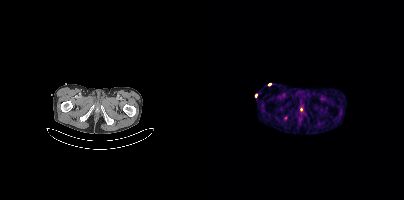
Technique: Paired axial CT (left) and PSMA PET (right), [68Ga]Ga-PSMA-11 tracer. slice position z = -939 mm. PET matrix 200×200, 4.1 mm in-plane voxel size.
Findings: Only PSMA-avid lesion pieces thinner than 2 PET voxels on this slice (not listed).